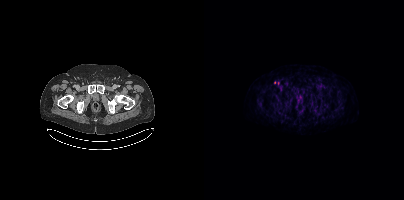
Findings: Coordinates are pixels of the whole 404×200 image, on the PET (right) panel. Small PSMA-avid focus (2 to 4 PET voxels across) near (center x, center y): (322, 86).
- Left: CT. Right: PSMA PET, same axial level, 18F tracer
- PET matrix 200×200, 4.1 mm in-plane voxel size